- Left: CT. Right: PSMA PET, same axial level, [68Ga]Ga-PSMA-11 tracer
- acquired on Siemens Biograph 64-4R TruePoint
- slice 125 of 165
- PET matrix 168×168, 4.1 mm in-plane voxel size
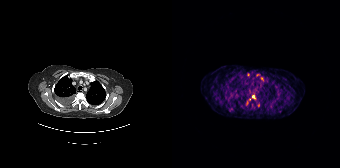
Findings: Coordinates are pixels of the whole 340×168 image, on the PET (right) panel. (showing 4 of 6 foci) Small PSMA-avid foci (2 to 4 PET voxels across) near (center x, center y): (253, 96), (248, 74), (258, 105), (249, 99).